Paired axial CT (left) and PSMA PET (right), 18F-PSMA tracer. Acquired on Siemens Biograph mCT Flow 20.
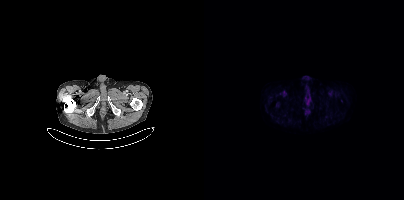
No PSMA-avid tumor lesions on this slice.